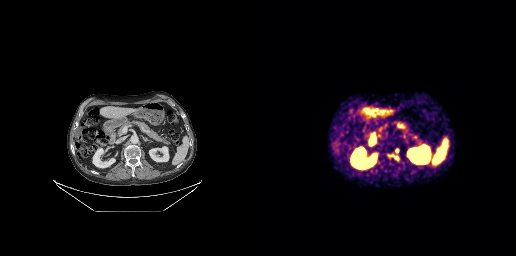
Coordinates are pixels of the whole 516×256 image, on the PET (right) panel. PSMA-avid tumor lesion bounding box (x0, y0)-(x1, y1): (387, 154)-(398, 159). Small PSMA-avid focus (2 to 4 PET voxels across) near (center x, center y): (397, 150).